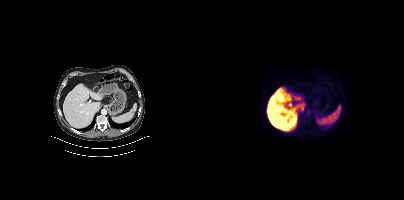
{"modality":"PSMA PET/CT","view":"axial","tracer":"[18F]PSMA-1007","image_size":[404,200],"boxes_on":"pet_panel","coord_format":"x0,y0,x1,y1","psma_avid_lesions":false}